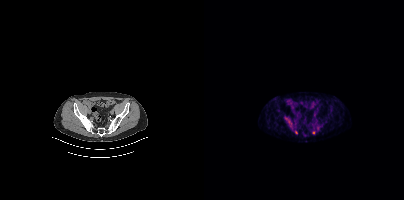
Coordinates are pixels of the whole 404×200 image, on the PET (right) panel. (showing 1 of 2 foci) Small PSMA-avid focus (2 to 4 PET voxels across) near (center x, center y): (313, 132). Two-panel axial: CT | PSMA PET, [68Ga]Ga-PSMA-11 tracer. Slice 90 of 409. PET matrix 200×200, 4.1 mm in-plane voxel size.